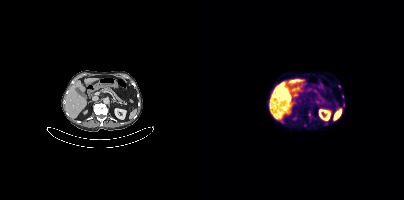
{"modality":"PSMA PET/CT","view":"axial","tracer":"[18F]PSMA-1007","image_size":[404,200],"boxes_on":"pet_panel","coord_format":"x0,y0,x1,y1","lesion_bboxes":[],"small_foci_centers":[[342,96]]}